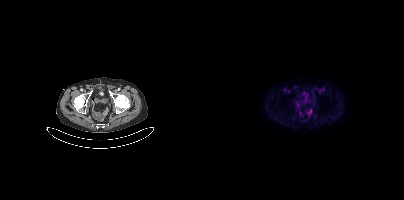
Two-panel axial: CT | PSMA PET, 18F-PSMA tracer. Slice position z = -1658 mm. No tumor lesions annotated on this slice.